Left: CT. Right: PSMA PET, same axial level, 18F tracer. Slice position z = -471 mm. PET matrix 256×256, 2.7 mm in-plane voxel size.
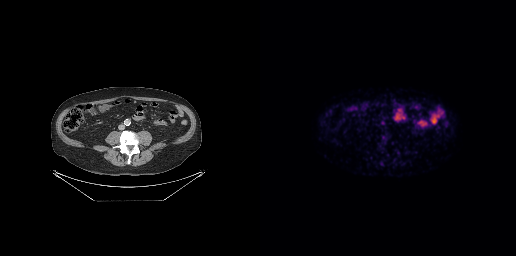
Only PSMA-avid lesion pieces thinner than 2 PET voxels on this slice (not listed).